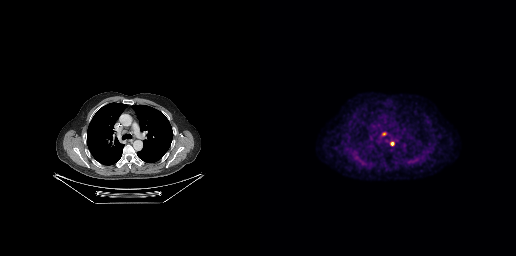
Coordinates are pixels of the whole 516×256 image, on the PET (right) panel. (showing 1 of 2 foci) Small PSMA-avid focus (2 to 4 PET voxels across) near (center x, center y): (392, 143). Two-panel axial: CT | PSMA PET, 18F tracer. PET matrix 256×256, 2.7 mm in-plane voxel size.